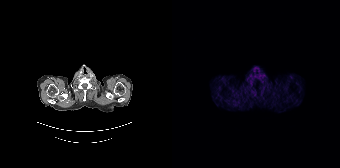
Findings: Negative for PSMA-avid disease on this slice.
Technique: Paired axial CT (left) and PSMA PET (right), 68Ga tracer. slice position z = -728 mm.